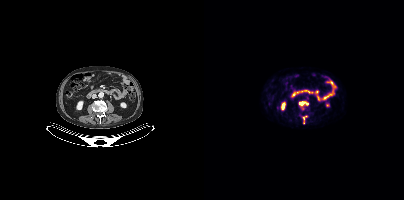
{"modality":"PSMA PET/CT","view":"axial","tracer":"18F-PSMA","image_size":[404,200],"boxes_on":"pet_panel","coord_format":"x0,y0,x1,y1","partial":true,"lesion_bboxes":[[299,102,305,105],[302,115,306,120]],"small_foci_centers":[[303,122]]}